modality: PSMA PET/CT | tracer: 18F | view: axial | PET matrix: 256×256
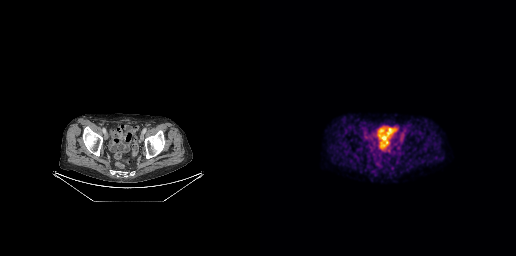
This slice has no annotated PSMA-avid lesion.